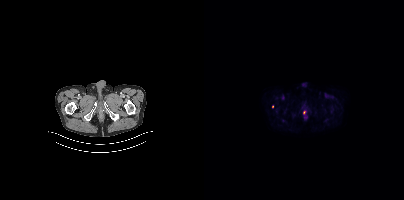
Coordinates are pixels of the whole 404×200 image, on the PET (right) panel. Small PSMA-avid focus (2 to 4 PET voxels across) near (center x, center y): (304, 112). Two-panel axial: CT | PSMA PET, 18F tracer. Acquired on Siemens Biograph mCT Flow 20. Slice 46 of 421. PET matrix 200×200, 4.1 mm in-plane voxel size.